Paired axial CT (left) and PSMA PET (right), 18F tracer.
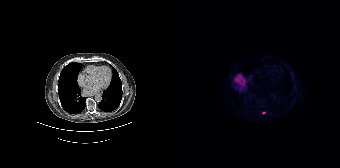
Coordinates are pixels of the whole 340×168 image, on the PET (right) panel. Small PSMA-avid focus (2 to 4 PET voxels across) near (center x, center y): (264, 112).